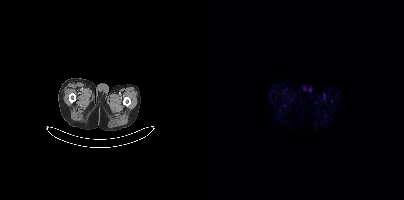
{"image_size":[404,200],"boxes_on":"pet_panel","coord_format":"x0,y0,x1,y1","psma_avid_lesions":false,"modality":"PSMA PET/CT","view":"axial","tracer":"18F-PSMA"}